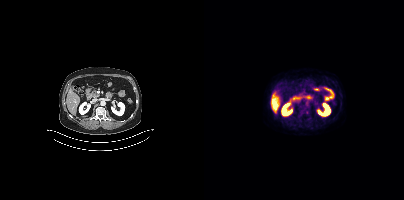
Coordinates are pixels of the whole 404×200 image, on the PET (right) panel. Small PSMA-avid focus (2 to 4 PET voxels across) near (center x, center y): (307, 112). Left: CT. Right: PSMA PET, same axial level, [18F]PSMA-1007 tracer. Slice position z = -1442 mm.